Technique: Two-panel axial: CT | PSMA PET, 18F tracer. acquired on Siemens Biograph mCT Flow 20. slice position z = -1260 mm. PET matrix 200×200, 4.1 mm in-plane voxel size.
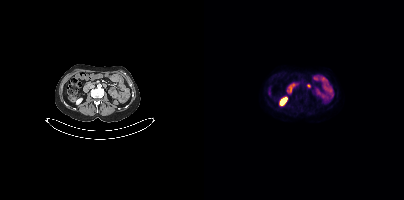
Findings: No PSMA-avid tumor lesions on this slice.